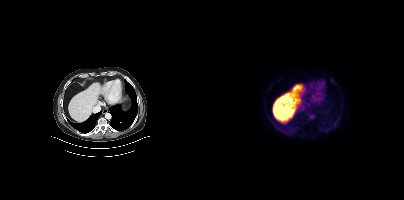
No tumor lesions annotated on this slice. Left: CT. Right: PSMA PET, same axial level, 18F tracer. Acquired on Siemens Biograph mCT Flow 20. Slice 273 of 442.